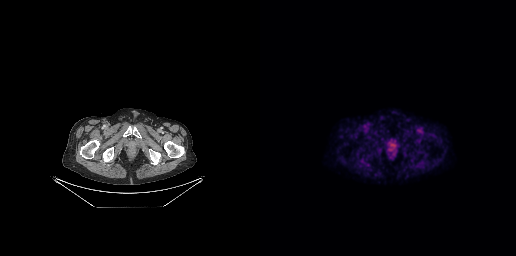
Two-panel axial: CT | PSMA PET, 18F-PSMA tracer. No tumor lesions annotated on this slice.